Two-panel axial: CT | PSMA PET, 18F-PSMA tracer. Slice 10 of 401.
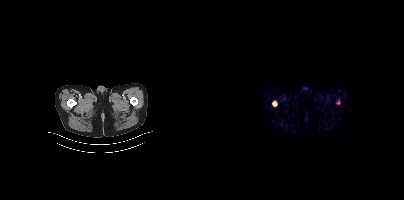
Coordinates are pixels of the whole 404×200 image, on the PET (right) panel. PSMA-avid tumor lesion bounding box (x1, y1, x2, y2): x1=272 y1=101 x2=277 y2=105. Small PSMA-avid focus (2 to 4 PET voxels across) near (center x, center y): (338, 102).